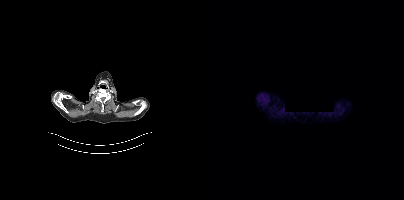
{"image_size":[404,200],"boxes_on":"pet_panel","coord_format":"x0,y0,x1,y1","psma_avid_lesions":false,"redaction":"rectangular block set to black","modality":"PSMA PET/CT","view":"axial","tracer":"[18F]PSMA-1007"}